modality: PSMA PET/CT | tracer: [18F]PSMA-1007 | view: axial | PET matrix: 200×200
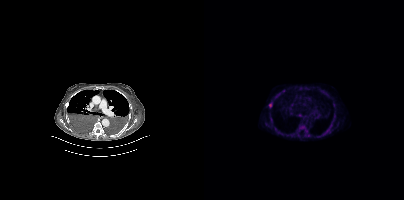
Coordinates are pixels of the whole 404×200 image, on the PET (right) panel. PSMA-avid tumor lesion bounding boxes (x1, y1, x2, y2): x1=298 y1=125 x2=303 y2=131 / x1=269 y1=103 x2=272 y2=107. Small PSMA-avid foci (2 to 4 PET voxels across) near (center x, center y): (306, 131) / (325, 132).